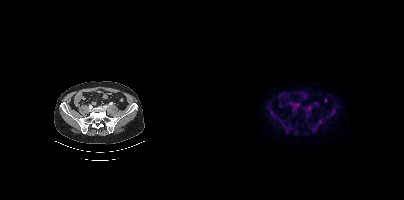
Negative for PSMA-avid disease on this slice. Paired axial CT (left) and PSMA PET (right), [18F]PSMA-1007 tracer. PET matrix 200×200, 4.1 mm in-plane voxel size.